Two-panel axial: CT | PSMA PET, 18F-PSMA tracer. Acquired on Siemens Biograph mCT Flow 20. Slice 358 of 464.
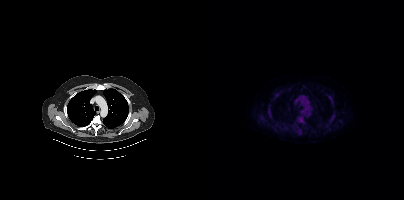
Coordinates are pixels of the whole 404×200 image, on the PET (right) panel. PSMA-avid tumor lesion bounding boxes (x0, y0)-(x1, y1): (298, 116)-(305, 123) | (297, 129)-(302, 135) | (267, 110)-(271, 116) | (331, 112)-(336, 119) | (328, 95)-(332, 102) | (274, 122)-(278, 128) | (274, 94)-(279, 98). Small PSMA-avid foci (2 to 4 PET voxels across) near (center x, center y): (261, 118) | (283, 129) | (329, 121) | (269, 105) | (314, 130) | (273, 120).